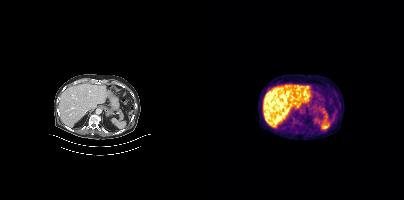
This slice has no annotated PSMA-avid lesion.